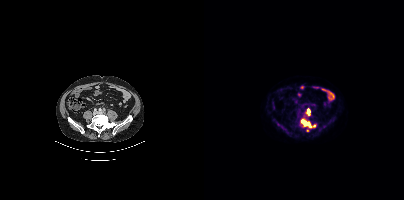
Coordinates are pixels of the whole 404×200 image, on the PET (right) panel. PSMA-avid tumor lesion bounding boxes (x1, y1, x2, y2): x1=301 y1=118 x2=315 y2=128 | x1=306 y1=108 x2=310 y2=115. Small PSMA-avid focus (2 to 4 PET voxels across) near (center x, center y): (307, 130).